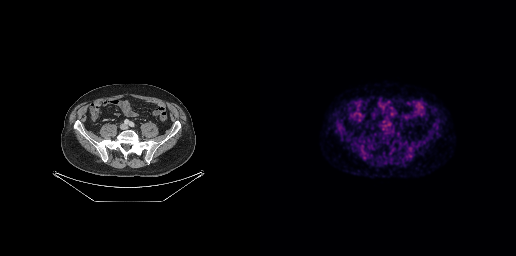
This slice has no annotated PSMA-avid lesion.